Left: CT. Right: PSMA PET, same axial level, 18F tracer. PET matrix 200×200, 4.1 mm in-plane voxel size.
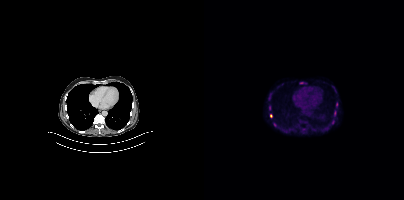
Coordinates are pixels of the whole 404×200 image, on the PET (right) panel. PSMA-avid tumor lesion bounding boxes:
| # | x0 | y0 | x1 | y1 |
|---|---|---|---|---|
| 1 | 299 | 82 | 306 | 83 |
| 2 | 334 | 111 | 336 | 115 |
| 3 | 336 | 102 | 337 | 106 |
| 4 | 269 | 94 | 270 | 99 |
Small PSMA-avid foci (2 to 4 PET voxels across) near (center x, center y): (271, 115); (269, 106).